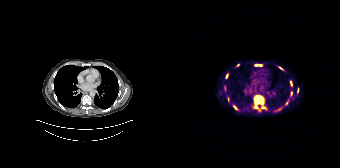
Coordinates are pixels of the whole 340×168 image, on the PET (right) panel. (showing 13 of 14 foci) PSMA-avid tumor lesion bounding boxes (x0, y0)-(x1, y1): (254, 95)-(263, 108); (255, 64)-(262, 66); (278, 107)-(283, 110); (284, 100)-(288, 105); (233, 105)-(237, 109); (226, 74)-(227, 78); (224, 86)-(225, 90). Small PSMA-avid foci (2 to 4 PET voxels across) near (center x, center y): (263, 107); (237, 65); (291, 83); (291, 93); (228, 98); (280, 68).